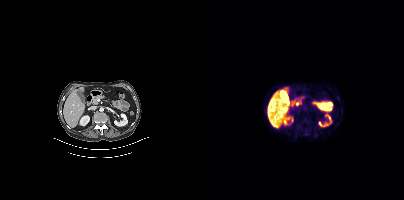
Findings: This slice has no annotated PSMA-avid lesion.
- Paired axial CT (left) and PSMA PET (right), 18F tracer
- slice 204 of 452